Two-panel axial: CT | PSMA PET, 18F-PSMA tracer.
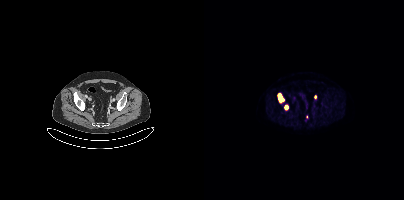
Coordinates are pixels of the whole 404×200 image, on the PET (right) panel. PSMA-avid tumor lesion bounding boxes:
| # | x0 | y0 | x1 | y1 |
|---|---|---|---|---|
| 1 | 278 | 94 | 283 | 102 |
| 2 | 285 | 105 | 287 | 109 |
Small PSMA-avid focus (2 to 4 PET voxels across) near (center x, center y): (315, 97).